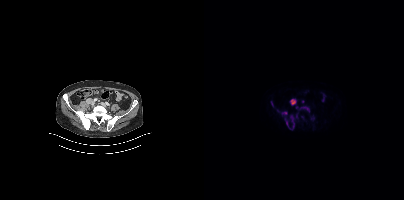
Coordinates are pixels of the whole 404×200 image, on the PET (right) panel. PSMA-avid tumor lesion bounding boxes (x1, y1, x2, y2): x1=284 y1=113 x2=298 y2=129 / x1=290 y1=99 x2=296 y2=104 / x1=299 y1=106 x2=308 y2=111 / x1=310 y1=115 x2=315 y2=119 / x1=282 y1=111 x2=287 y2=114. Small PSMA-avid foci (2 to 4 PET voxels across) near (center x, center y): (278, 110) / (271, 103) / (302, 118). Two-panel axial: CT | PSMA PET, [18F]PSMA-1007 tracer. Acquired on Siemens Biograph mCT Flow 20.